Paired axial CT (left) and PSMA PET (right), 18F tracer.
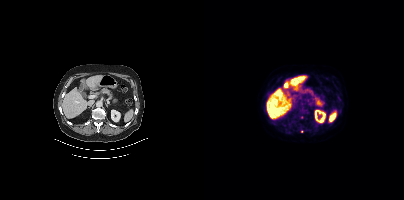
Coordinates are pixels of the whole 404×200 image, on the PET (right) panel. PSMA-avid tumor lesion bounding box (x1, y1, x2, y2): x1=297 y1=110 x2=304 y2=115. Small PSMA-avid foci (2 to 4 PET voxels across) near (center x, center y): (290, 123) / (338, 98) / (301, 117) / (302, 131).